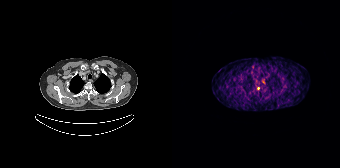
modality: PSMA PET/CT | tracer: 68Ga-PSMA | view: axial
Coordinates are pixels of the whole 340×168 image, on the PET (right) panel. Small PSMA-avid focus (2 to 4 PET voxels across) near (center x, center y): (258, 88).